Technique: Left: CT. Right: PSMA PET, same axial level, 18F-PSMA tracer. slice position z = -1502 mm. PET matrix 200×200, 4.1 mm in-plane voxel size.
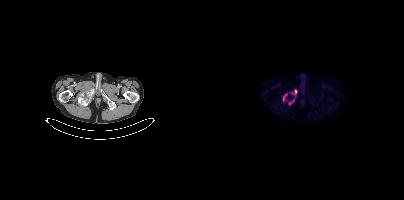
Findings: Coordinates are pixels of the whole 404×200 image, on the PET (right) panel. PSMA-avid tumor lesion bounding boxes (x0,y0,x1,y1): [288,89,297,105] [283,94,286,101]. Small PSMA-avid focus (2 to 4 PET voxels across) near (center x, center y): (292, 93).